Left: CT. Right: PSMA PET, same axial level, 18F tracer.
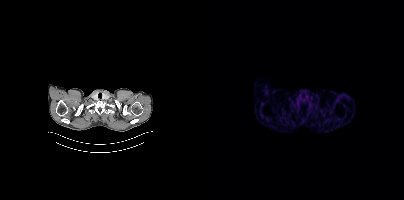
No PSMA-avid tumor lesions on this slice.